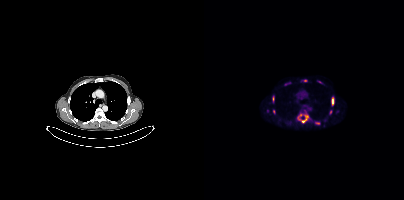
Coordinates are pixels of the whole 404×200 image, on the PET (right) panel. (showing 9 of 10 foci) PSMA-avid tumor lesion bounding boxes (x1, y1, x2, y2): x1=297 y1=113 x2=309 y2=123; x1=331 y1=96 x2=334 y2=106; x1=284 y1=82 x2=290 y2=85; x1=272 y1=96 x2=274 y2=102; x1=315 y1=122 x2=319 y2=124; x1=329 y1=110 x2=332 y2=114; x1=318 y1=81 x2=322 y2=83. Small PSMA-avid foci (2 to 4 PET voxels across) near (center x, center y): (274, 111); (305, 80).
modality: PSMA PET/CT | tracer: [18F]PSMA-1007 | view: axial